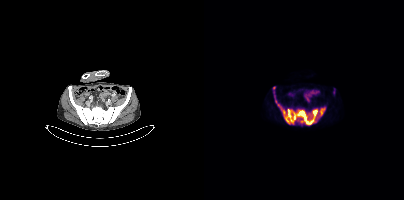
Coordinates are pixels of the whole 404×200 image, on the PET (right) panel. (showing 2 of 3 foci) PSMA-avid tumor lesion bounding box (x1, y1, x2, y2): x1=273 y1=91 x2=325 y2=125. Small PSMA-avid focus (2 to 4 PET voxels across) near (center x, center y): (274, 88). Paired axial CT (left) and PSMA PET (right), [18F]PSMA-1007 tracer. PET matrix 200×200, 4.1 mm in-plane voxel size.